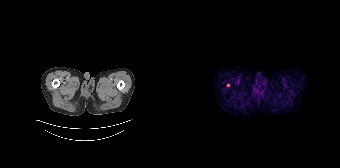
Left: CT. Right: PSMA PET, same axial level, 68Ga tracer. PET matrix 168×168, 4.1 mm in-plane voxel size. Coordinates are pixels of the whole 340×168 image, on the PET (right) panel. Small PSMA-avid focus (2 to 4 PET voxels across) near (center x, center y): (227, 84).